Technique: Left: CT. Right: PSMA PET, same axial level, 18F-PSMA tracer. acquired on GE Discovery 690. slice position z = -624 mm. PET matrix 256×256, 2.7 mm in-plane voxel size.
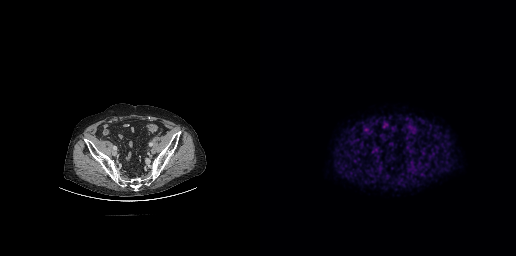
Findings: No PSMA-avid tumor lesions on this slice.